modality: PSMA PET/CT | tracer: 18F-PSMA | view: axial | PET matrix: 200×200
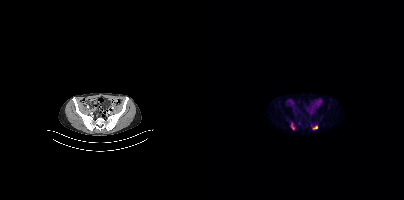
Coordinates are pixels of the whole 404×200 image, on the PET (right) panel. PSMA-avid tumor lesion bounding box (x0,y0,x1,y1): [313,126,317,129]. Small PSMA-avid focus (2 to 4 PET voxels across) near (center x, center y): (292, 127).